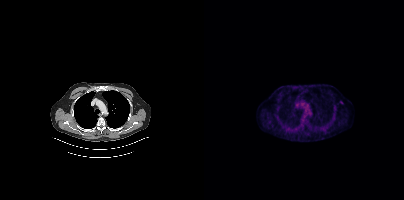
Coordinates are pixels of the whole 404×200 image, on the PET (right) panel. Small PSMA-avid focus (2 to 4 PET voxels across) near (center x, center y): (341, 102).
modality: PSMA PET/CT | tracer: [18F]PSMA-1007 | view: axial | PET matrix: 200×200